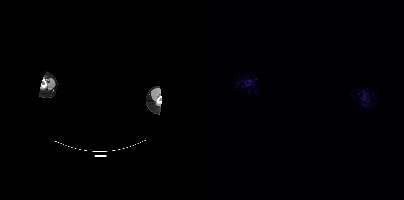
{"modality":"PSMA PET/CT","view":"axial","tracer":"18F","image_size":[404,200],"boxes_on":"pet_panel","coord_format":"x0,y0,x1,y1","redaction":"head region blanked (face removed)","psma_avid_lesions":false}